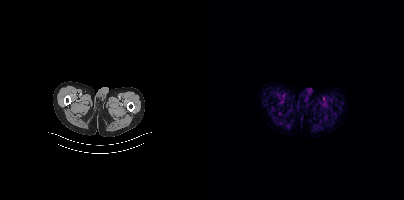
No tumor lesions annotated on this slice.